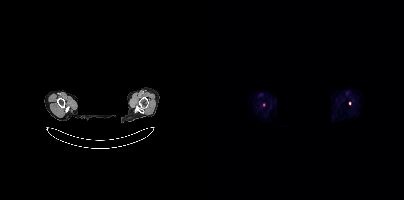
{"image_size":[404,200],"boxes_on":"pet_panel","coord_format":"x0,y0,x1,y1","partial":true,"lesion_bboxes":[],"de-identification":"privacy mask over head","modality":"PSMA PET/CT","view":"axial","tracer":"18F-PSMA"}